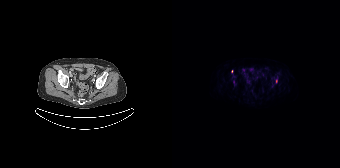
Left: CT. Right: PSMA PET, same axial level, 18F tracer. Acquired on Siemens Biograph 64-4R TruePoint. Coordinates are pixels of the whole 340×168 image, on the PET (right) panel. Small PSMA-avid foci (2 to 4 PET voxels across) near (center x, center y): (276, 81); (231, 71).